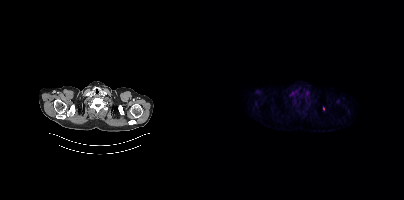
Coordinates are pixels of the whole 404×200 image, on the PET (right) panel. Small PSMA-avid focus (2 to 4 PET voxels across) near (center x, center y): (323, 108).